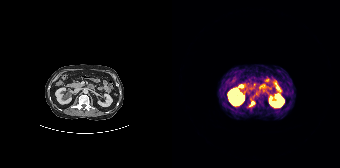
Paired axial CT (left) and PSMA PET (right), 68Ga tracer.
Coordinates are pixels of the whole 340×168 image, on the PET (right) panel. PSMA-avid tumor lesion bounding boxes:
| # | x0 | y0 | x1 | y1 |
|---|---|---|---|---|
| 1 | 250 | 101 | 255 | 106 |